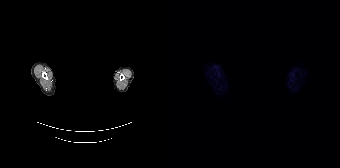
A rectangle over the head was blacked out to remove identifiable facial features.
This slice has no annotated PSMA-avid lesion.